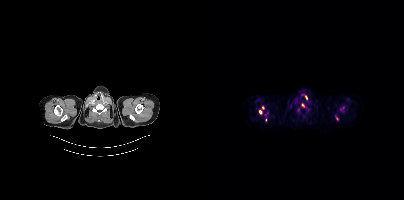
Coordinates are pixels of the whole 404×200 image, on the PET (right) panel. (showing 3 of 5 foci) Small PSMA-avid foci (2 to 4 PET voxels across) near (center x, center y): (260, 111) / (263, 108) / (302, 104). Paired axial CT (left) and PSMA PET (right), [18F]PSMA-1007 tracer. Slice 385 of 444.